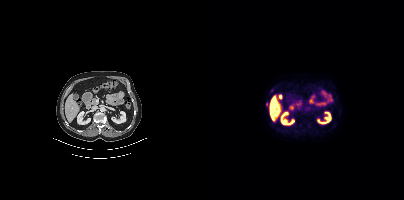
{"modality":"PSMA PET/CT","view":"axial","tracer":"[18F]PSMA-1007","image_size":[404,200],"boxes_on":"pet_panel","coord_format":"x0,y0,x1,y1","lesion_bboxes":[],"small_foci_centers":[[267,103]]}